Technique: Two-panel axial: CT | PSMA PET, 18F tracer. PET matrix 256×256, 2.7 mm in-plane voxel size.
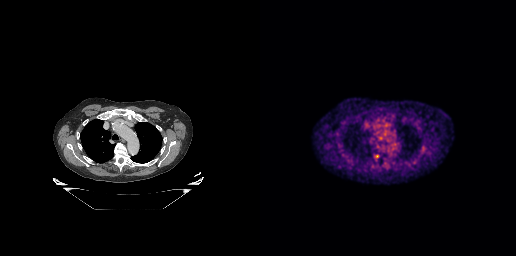
Findings: Coordinates are pixels of the whole 516×256 image, on the PET (right) panel. Small PSMA-avid focus (2 to 4 PET voxels across) near (center x, center y): (376, 156).